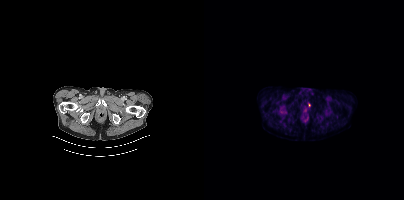
Coordinates are pixels of the whole 404×200 image, on the PET (right) panel. Small PSMA-avid focus (2 to 4 PET voxels across) near (center x, center y): (309, 105). Two-panel axial: CT | PSMA PET, [18F]PSMA-1007 tracer. Slice 76 of 442. PET matrix 200×200, 4.1 mm in-plane voxel size.